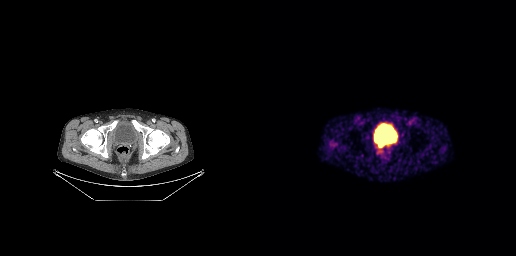
{"modality":"PSMA PET/CT","view":"axial","tracer":"[68Ga]Ga-PSMA-11","image_size":[516,256],"boxes_on":"pet_panel","coord_format":"x0,y0,x1,y1","lesion_bboxes":[],"small_foci_centers":[[380,143]]}